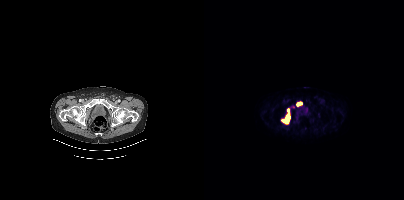
Coordinates are pixels of the whole 404×200 image, on the PET (right) panel. (showing 2 of 3 foci) PSMA-avid tumor lesion bounding boxes (x0,y0,x1,y1): [282,109,289,123], [297,102,302,105].